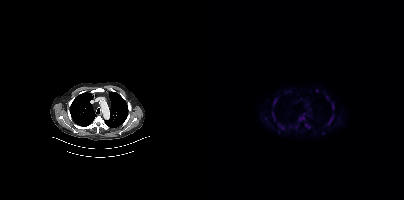
Technique: Paired axial CT (left) and PSMA PET (right), 18F-PSMA tracer. PET matrix 200×200, 4.1 mm in-plane voxel size.
Findings: Coordinates are pixels of the whole 404×200 image, on the PET (right) panel. (showing 10 of 13 foci) PSMA-avid tumor lesion bounding boxes (x0,y0,x1,y1): [327,115,333,125] [299,117,304,120] [278,123,284,129] [332,103,333,109] [274,99,276,103] [272,113,274,119] [305,124,309,128]. Small PSMA-avid foci (2 to 4 PET voxels across) near (center x, center y): (316, 90) (326, 97) (303, 113).